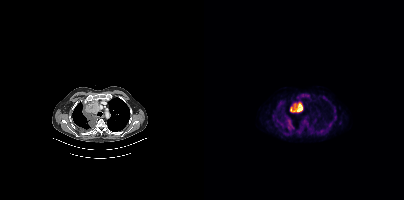
Paired axial CT (left) and PSMA PET (right), [18F]PSMA-1007 tracer. Acquired on Siemens Biograph mCT Flow 20. Slice 336 of 452. PET matrix 200×200, 4.1 mm in-plane voxel size.
Coordinates are pixels of the whole 404×200 image, on the PET (right) panel. PSMA-avid tumor lesion bounding boxes:
| # | x0 | y0 | x1 | y1 |
|---|---|---|---|---|
| 1 | 290 | 102 | 302 | 112 |
| 2 | 285 | 120 | 292 | 129 |
| 3 | 298 | 93 | 305 | 98 |
| 4 | 302 | 119 | 308 | 125 |
| 5 | 283 | 123 | 284 | 127 |